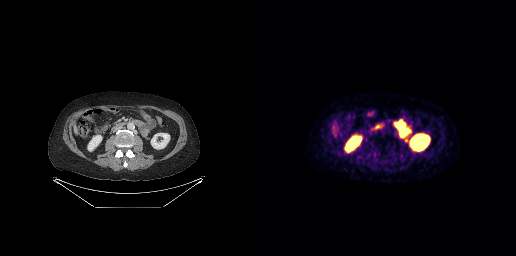
{"modality":"PSMA PET/CT","view":"axial","tracer":"18F-PSMA","image_size":[516,256],"boxes_on":"pet_panel","coord_format":"x0,y0,x1,y1","psma_avid_lesions":false}